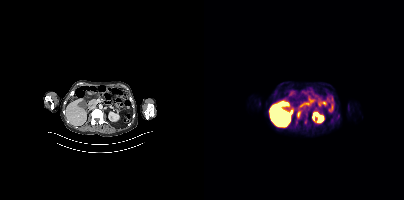
Coordinates are pixels of the whole 404×200 image, on the PET (right) panel. PSMA-avid tumor lesion bounding box (x0, y0)-(x1, y1): (297, 111)-(301, 118).